Left: CT. Right: PSMA PET, same axial level, 18F-PSMA tracer. Slice position z = -1548 mm. PET matrix 200×200, 4.1 mm in-plane voxel size.
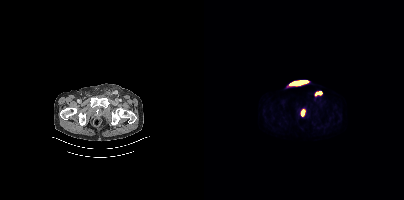
Coordinates are pixels of the whole 404×200 image, on the PET (right) panel. PSMA-avid tumor lesion bounding boxes:
| # | x0 | y0 | x1 | y1 |
|---|---|---|---|---|
| 1 | 315 | 91 | 322 | 95 |
| 2 | 301 | 109 | 305 | 116 |